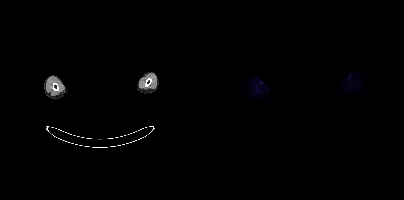
No PSMA-avid tumor lesions on this slice.
Face de-identified by blanking a block of the head.